Two-panel axial: CT | PSMA PET, [18F]PSMA-1007 tracer. Slice position z = -631 mm. PET matrix 256×256, 2.7 mm in-plane voxel size.
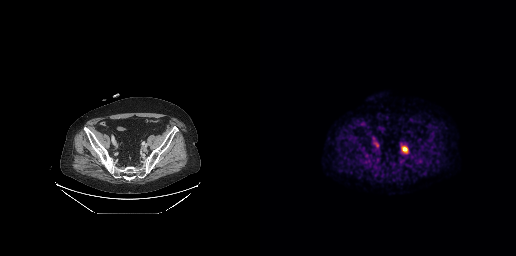
Coordinates are pixels of the whole 516×256 image, on the PET (right) panel. PSMA-avid tumor lesion bounding boxes:
| # | x0 | y0 | x1 | y1 |
|---|---|---|---|---|
| 1 | 402 | 146 | 407 | 152 |
Small PSMA-avid focus (2 to 4 PET voxels across) near (center x, center y): (376, 144).